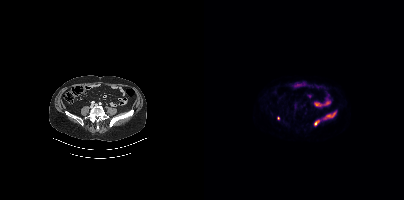
{"modality":"PSMA PET/CT","view":"axial","tracer":"18F-PSMA","image_size":[404,200],"boxes_on":"pet_panel","coord_format":"x0,y0,x1,y1","lesion_bboxes":[[323,112,335,119],[314,119,319,125]],"small_foci_centers":[[278,118]]}